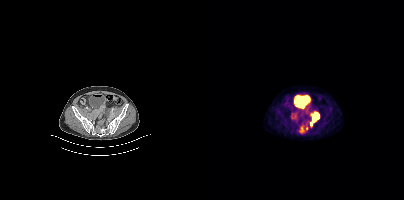
Coordinates are pixels of the whole 404×200 image, on the PET (right) panel. PSMA-avid tumor lesion bounding boxes (x0, y0)-(x1, y1): (310, 113)-(319, 125) | (291, 113)-(296, 119) | (305, 109)-(310, 114) | (299, 126)-(304, 132). Small PSMA-avid focus (2 to 4 PET voxels across) near (center x, center y): (306, 128).